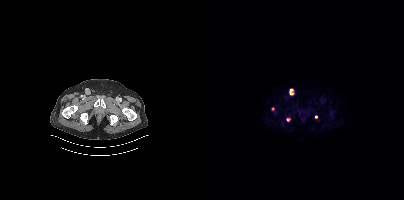
{"image_size":[404,200],"boxes_on":"pet_panel","coord_format":"x0,y0,x1,y1","lesion_bboxes":[[289,88,294,95]],"small_foci_centers":[[288,119],[316,116],[272,108]],"modality":"PSMA PET/CT","view":"axial","tracer":"18F"}